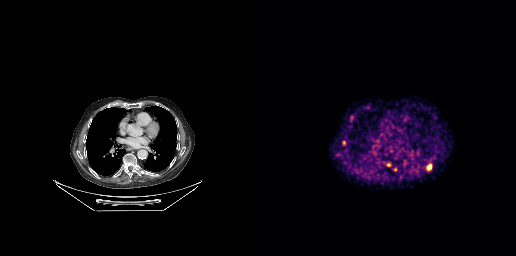
{"modality":"PSMA PET/CT","view":"axial","tracer":"[68Ga]Ga-PSMA-11","image_size":[516,256],"boxes_on":"pet_panel","coord_format":"x0,y0,x1,y1","lesion_bboxes":[[428,165,430,169]],"small_foci_centers":[[388,164],[367,107],[344,142],[395,169]]}